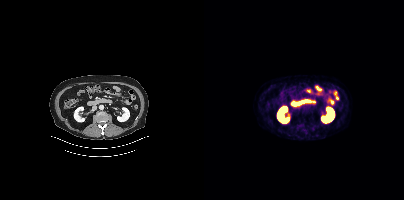
No tumor lesions annotated on this slice.